modality: PSMA PET/CT | tracer: 18F-PSMA | view: axial
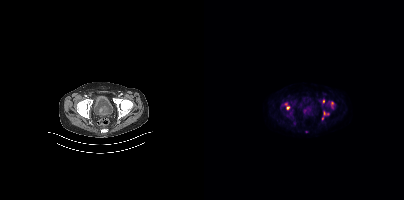
Coordinates are pixels of the whole 404×200 image, on the PET (right) panel. (showing 6 of 7 foci) PSMA-avid tumor lesion bounding boxes (x1, y1, x2, y2): x1=282 y1=104 x2=289 y2=110 | x1=323 y1=111 x2=325 y2=115. Small PSMA-avid foci (2 to 4 PET voxels across) near (center x, center y): (332, 103) | (322, 118) | (323, 101) | (327, 113).